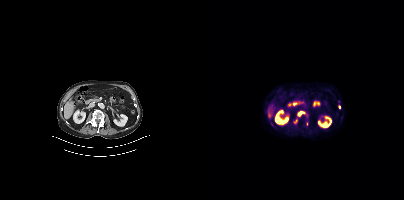
Findings: Coordinates are pixels of the whole 404×200 image, on the PET (right) panel. PSMA-avid tumor lesion bounding boxes (x1, y1, x2, y2): x1=298 y1=111 x2=304 y2=115 | x1=294 y1=119 x2=297 y2=123. Small PSMA-avid focus (2 to 4 PET voxels across) near (center x, center y): (339, 106).
Technique: Two-panel axial: CT | PSMA PET, 18F-PSMA tracer. acquired on Siemens Biograph mCT Flow 20.